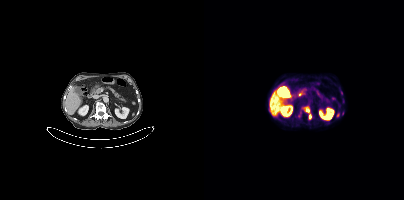
- Paired axial CT (left) and PSMA PET (right), 18F tracer
- slice 202 of 415
- PET matrix 200×200, 4.1 mm in-plane voxel size
Findings: Coordinates are pixels of the whole 404×200 image, on the PET (right) panel. PSMA-avid tumor lesion bounding boxes (x0,y0,x1,y1): [305,107,309,112], [309,114,311,118]. Small PSMA-avid focus (2 to 4 PET voxels across) near (center x, center y): (341, 93).